modality: PSMA PET/CT | tracer: 18F-PSMA | view: axial | PET matrix: 256×256
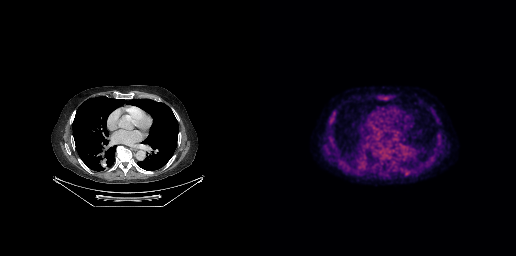
This slice has no annotated PSMA-avid lesion.